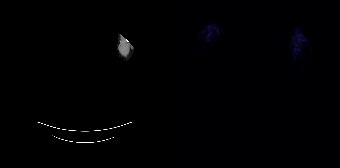
De-identified by setting a box covering the face to black before release.
No tumor lesions annotated on this slice.